Left: CT. Right: PSMA PET, same axial level, 18F tracer. PET matrix 200×200, 4.1 mm in-plane voxel size.
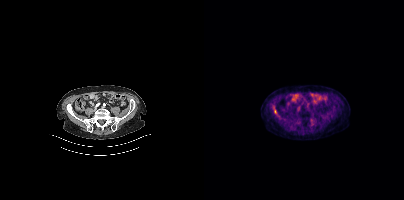
Coordinates are pixels of the whole 404×200 image, on the PET (right) panel. PSMA-avid tumor lesion bounding box (x0,y0,x1,y1): [273,108,276,113].